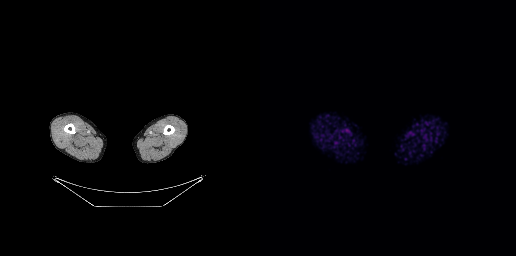
Findings: No tumor lesions annotated on this slice.
Technique: Paired axial CT (left) and PSMA PET (right), 18F tracer. PET matrix 256×256, 2.7 mm in-plane voxel size.